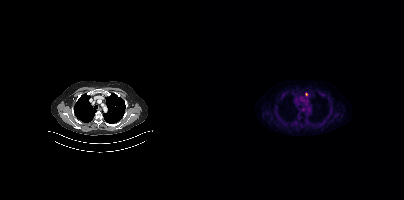
Coordinates are pixels of the whole 404×200 image, on the PET (right) panel. Small PSMA-avid focus (2 to 4 PET voxels across) near (center x, center y): (306, 94).